Left: CT. Right: PSMA PET, same axial level, [18F]PSMA-1007 tracer. Acquired on GE Discovery 690. Slice position z = -505 mm.
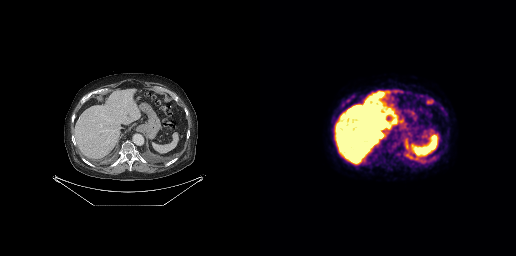
Coordinates are pixels of the whole 516×256 image, on the PET (right) panel. PSMA-avid tumor lesion bounding boxes (x1, y1, x2, y2): x1=420 y1=158 x2=427 y2=163 / x1=432 y1=155 x2=438 y2=161 / x1=427 y1=99 x2=433 y2=104.